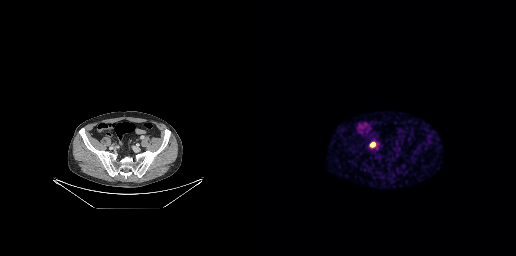
Findings: Coordinates are pixels of the whole 516×256 image, on the PET (right) panel. PSMA-avid tumor lesion bounding box (x0,y0,x1,y1): [370,142,375,147].
Technique: Paired axial CT (left) and PSMA PET (right), 68Ga tracer. slice 60 of 227.